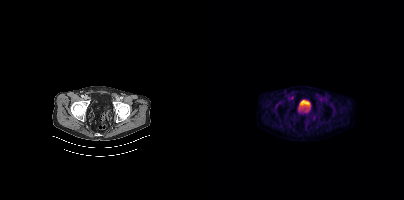
Only PSMA-avid lesion pieces thinner than 2 PET voxels on this slice (not listed).